Technique: Paired axial CT (left) and PSMA PET (right), [18F]PSMA-1007 tracer. acquired on Siemens Biograph mCT Flow 20. slice 125 of 411.
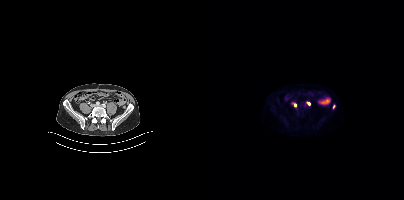
Findings: Coordinates are pixels of the whole 404×200 image, on the PET (right) panel. Small PSMA-avid foci (2 to 4 PET voxels across) near (center x, center y): (308, 103); (295, 104); (334, 106).